Two-panel axial: CT | PSMA PET, 18F tracer. Acquired on Siemens Biograph mCT Flow 20. PET matrix 200×200, 4.1 mm in-plane voxel size.
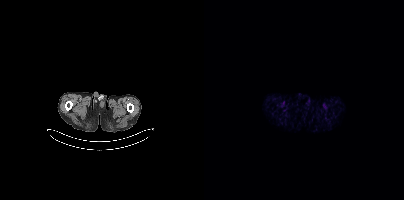
No tumor lesions annotated on this slice.